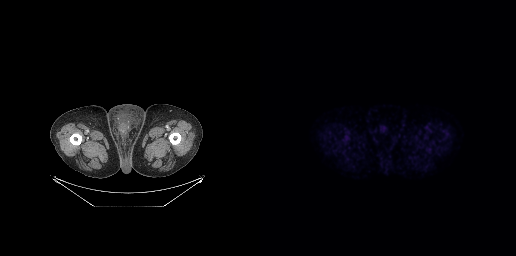
No PSMA-avid tumor lesions on this slice.